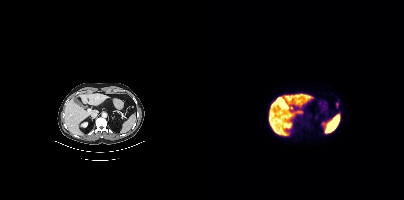
Paired axial CT (left) and PSMA PET (right), 18F-PSMA tracer. Acquired on Siemens Biograph mCT Flow 20. Only PSMA-avid lesion pieces thinner than 2 PET voxels on this slice (not listed).